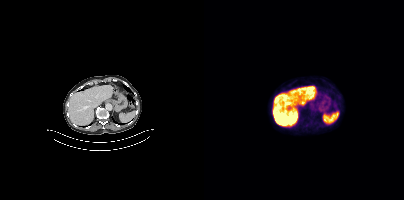
{"modality":"PSMA PET/CT","view":"axial","tracer":"[18F]PSMA-1007","image_size":[404,200],"boxes_on":"pet_panel","coord_format":"x0,y0,x1,y1","psma_avid_lesions":false}